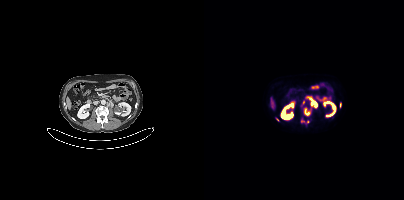
{"modality":"PSMA PET/CT","view":"axial","tracer":"18F-PSMA","image_size":[404,200],"boxes_on":"pet_panel","coord_format":"x0,y0,x1,y1","lesion_bboxes":[[309,98,316,106],[305,110,309,115],[340,103,341,107]],"small_foci_centers":[[302,121],[303,102],[277,119],[307,121]]}